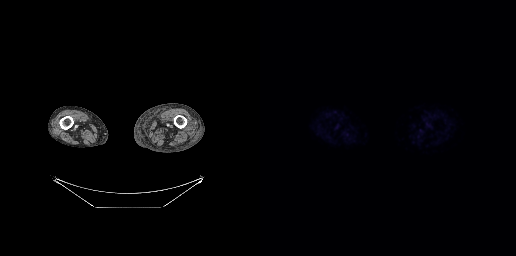
No PSMA-avid tumor lesions on this slice.